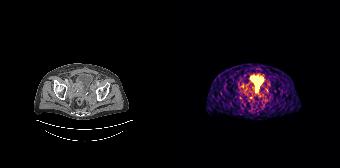
{"modality":"PSMA PET/CT","view":"axial","tracer":"68Ga","image_size":[340,168],"boxes_on":"pet_panel","coord_format":"x0,y0,x1,y1","lesion_bboxes":[[254,82,260,91]]}